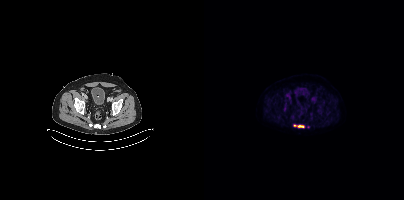
Technique: Paired axial CT (left) and PSMA PET (right), 18F-PSMA tracer. PET matrix 200×200, 4.1 mm in-plane voxel size.
Findings: Coordinates are pixels of the whole 404×200 image, on the PET (right) panel. PSMA-avid tumor lesion bounding box (x0,y0,x1,y1): [293,124,304,127].